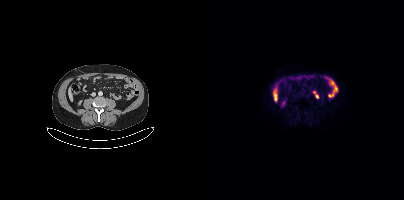
Technique: Paired axial CT (left) and PSMA PET (right), 18F-PSMA tracer. slice position z = -606 mm.
Findings: No tumor lesions annotated on this slice.